modality: PSMA PET/CT | tracer: [18F]PSMA-1007 | view: axial | PET matrix: 200×200
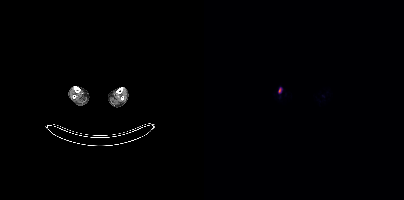
Coordinates are pixels of the whole 404×200 image, on the PET (right) panel. PSMA-avid tumor lesion bounding box (x0,y0,x1,y1): [278,88,281,92].